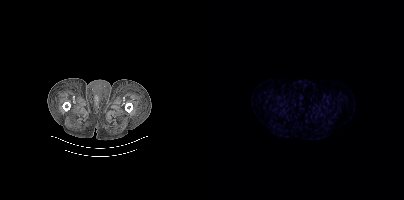
Technique: Paired axial CT (left) and PSMA PET (right), [18F]PSMA-1007 tracer.
Findings: This slice has no annotated PSMA-avid lesion.